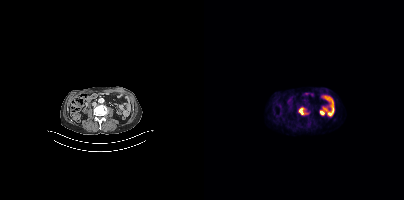
Coordinates are pixels of the whole 404×200 image, on the PET (right) panel. PSMA-avid tumor lesion bounding box (x0,y0,x1,y1): [298,107,307,114]. Two-panel axial: CT | PSMA PET, [18F]PSMA-1007 tracer. Slice 165 of 389. PET matrix 200×200, 4.1 mm in-plane voxel size.